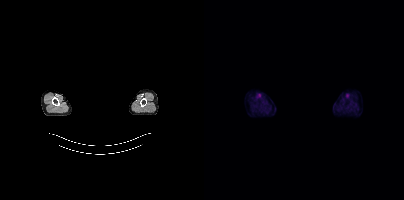
{"image_size":[404,200],"boxes_on":"pet_panel","coord_format":"x0,y0,x1,y1","psma_avid_lesions":false,"deidentification":"facial region redacted","modality":"PSMA PET/CT","view":"axial","tracer":"[18F]PSMA-1007"}